Left: CT. Right: PSMA PET, same axial level, 18F-PSMA tracer. Acquired on Siemens Biograph mCT Flow 20. Slice 273 of 397. PET matrix 200×200, 4.1 mm in-plane voxel size.
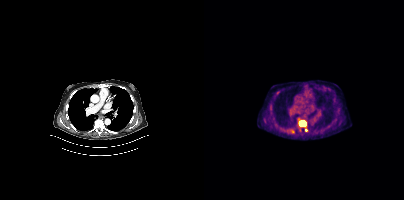
Coordinates are pixels of the whole 404×200 image, on the PET (right) panel. PSMA-avid tumor lesion bounding boxes (partial; 1 more focus not listed):
| # | x0 | y0 | x1 | y1 |
|---|---|---|---|---|
| 1 | 299 | 121 | 305 | 125 |
Small PSMA-avid focus (2 to 4 PET voxels across) near (center x, center y): (306, 130).